Left: CT. Right: PSMA PET, same axial level, 18F tracer. Slice position z = -802 mm. PET matrix 168×168, 4.1 mm in-plane voxel size.
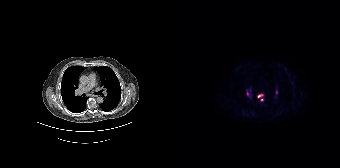
Coordinates are pixels of the whole 340×168 image, on the PET (right) panel. PSMA-avid tumor lesion bounding box (x0,y0,x1,y1): [257,94,263,97]. Small PSMA-avid foci (2 to 4 PET voxels across) near (center x, center y): (262, 99), (247, 93).